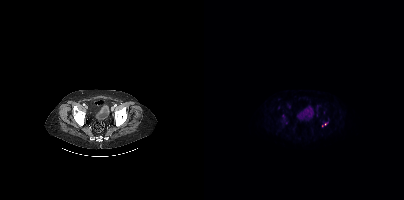
Paired axial CT (left) and PSMA PET (right), 18F tracer. Acquired on Siemens Biograph mCT Flow 20. Coordinates are pixels of the whole 404×200 image, on the PET (right) panel. (showing 1 of 2 foci) Small PSMA-avid focus (2 to 4 PET voxels across) near (center x, center y): (325, 123).